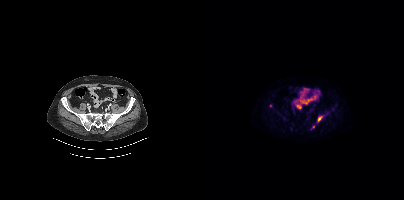
Coordinates are pixels of the whole 404×200 image, on the PET (right) panel. (showing 3 of 4 foci) PSMA-avid tumor lesion bounding box (x0,y0,x1,y1): [318,116,322,121]. Small PSMA-avid foci (2 to 4 PET voxels across) near (center x, center y): (284, 118), (313, 126).